modality: PSMA PET/CT | tracer: [18F]PSMA-1007 | view: axial | PET matrix: 200×200
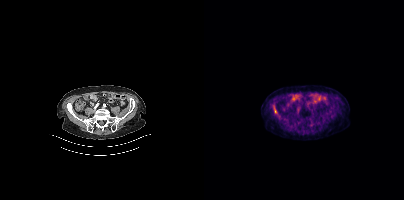
Coordinates are pixels of the whole 404×200 image, on the PET (right) panel. PSMA-avid tumor lesion bounding box (x0, y0)-(x1, y1): (273, 108)-(277, 113).